- Left: CT. Right: PSMA PET, same axial level, 18F-PSMA tracer
- acquired on Siemens Biograph mCT Flow 20
- slice 54 of 389
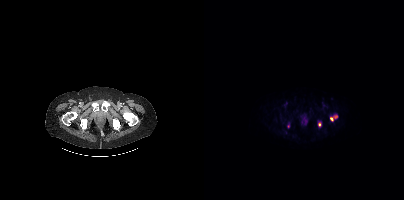
Findings: Coordinates are pixels of the whole 404×200 image, on the PET (right) panel. PSMA-avid tumor lesion bounding box (x0,y0,x1,y1): [330,116,337,121]. Small PSMA-avid focus (2 to 4 PET voxels across) near (center x, center y): (319, 124).